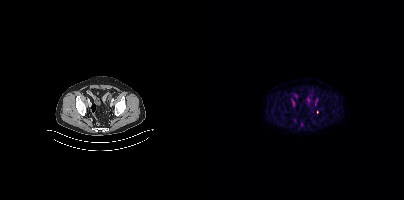
Findings: Coordinates are pixels of the whole 404×200 image, on the PET (right) panel. PSMA-avid tumor lesion bounding box (x0,y0,x1,y1): [293,118,296,122]. Small PSMA-avid foci (2 to 4 PET voxels across) near (center x, center y): (317, 112), (314, 122).
Technique: Paired axial CT (left) and PSMA PET (right), 18F-PSMA tracer.